A rectangle over the head was blacked out to remove identifiable facial features. Two-panel axial: CT | PSMA PET, 18F tracer.
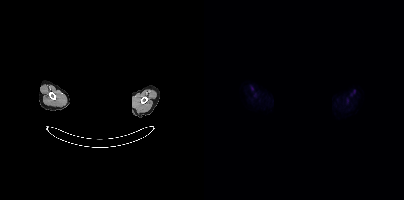
No tumor lesions annotated on this slice.